Paired axial CT (left) and PSMA PET (right), 18F tracer. PET matrix 200×200, 4.1 mm in-plane voxel size.
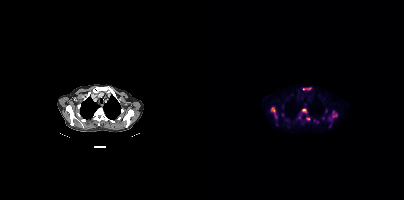
Coordinates are pixels of the whole 404×200 image, on the PET (right) panel. (showing 8 of 12 foci) PSMA-avid tumor lesion bounding boxes (x0,y0,x1,y1): [270,106,277,118]; [332,111,337,118]; [302,87,311,90]; [302,108,306,112]; [306,118,310,120]. Small PSMA-avid foci (2 to 4 PET voxels across) near (center x, center y): (299, 117); (282, 114); (317, 121).